Two-panel axial: CT | PSMA PET, [68Ga]Ga-PSMA-11 tracer. Acquired on GE Discovery 690. PET matrix 256×256, 2.7 mm in-plane voxel size.
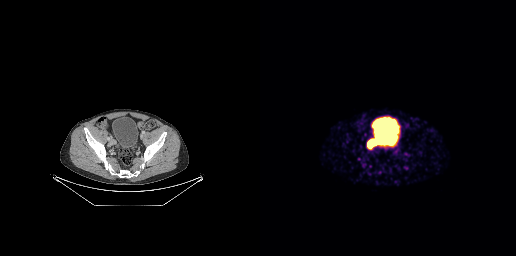
Coordinates are pixels of the whole 516×256 image, on the PET (right) panel. PSMA-avid tumor lesion bounding box (x0,y0,x1,y1): [368,139,377,147].